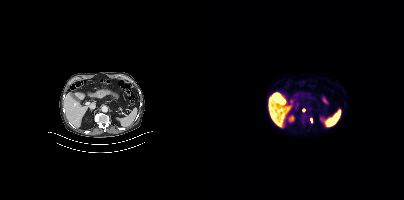
Technique: Left: CT. Right: PSMA PET, same axial level, [18F]PSMA-1007 tracer.
Findings: Coordinates are pixels of the whole 404×200 image, on the PET (right) panel. Small PSMA-avid foci (2 to 4 PET voxels across) near (center x, center y): (303, 110) (310, 119).